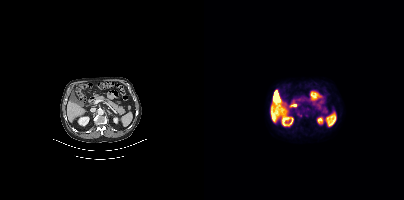
{"modality":"PSMA PET/CT","view":"axial","tracer":"18F-PSMA","image_size":[404,200],"boxes_on":"pet_panel","coord_format":"x0,y0,x1,y1","lesion_bboxes":[],"small_foci_centers":[[300,115]]}